modality: PSMA PET/CT | tracer: 18F-PSMA | view: axial
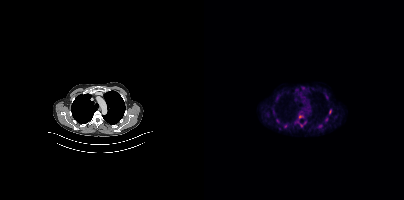
Coordinates are pixels of the whole 404×200 image, on the PET (right) panel. (showing 4 of 7 foci) PSMA-avid tumor lesion bounding boxes (x0, y0)-(x1, y1): (329, 109)-(331, 114); (325, 117)-(328, 122); (318, 124)-(322, 128). Small PSMA-avid focus (2 to 4 PET voxels across) near (center x, center y): (277, 120).